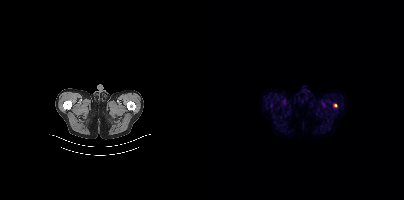
Coordinates are pixels of the whole 404×200 image, on the PET (right) panel. Small PSMA-avid focus (2 to 4 PET voxels across) near (center x, center y): (335, 105). Two-panel axial: CT | PSMA PET, 18F tracer. Acquired on Siemens Biograph mCT Flow 20.